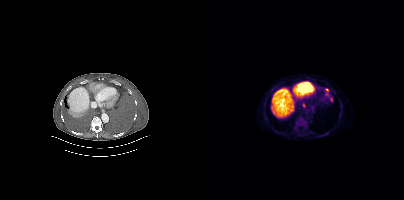
Coordinates are pixels of the whole 404×200 image, on the PET (right) panel. PSMA-avid tumor lesion bounding boxes (x1, y1, x2, y2): x1=325 y1=88 x2=329 y2=96 | x1=329 y1=96 x2=333 y2=102 | x1=311 y1=108 x2=314 y2=112 | x1=303 y1=103 x2=305 y2=107. Small PSMA-avid foci (2 to 4 PET voxels across) near (center x, center y): (319, 88) | (322, 88).